- Left: CT. Right: PSMA PET, same axial level, 18F tracer
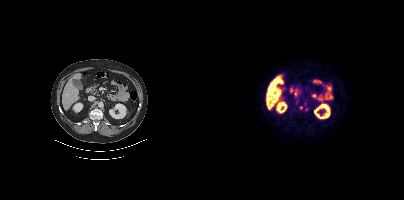
Findings: Coordinates are pixels of the whole 404×200 image, on the PET (right) panel. Small PSMA-avid foci (2 to 4 PET voxels across) near (center x, center y): (296, 103) | (307, 108) | (300, 107).